modality: PSMA PET/CT | tracer: 18F-PSMA | view: axial | PET matrix: 256×256
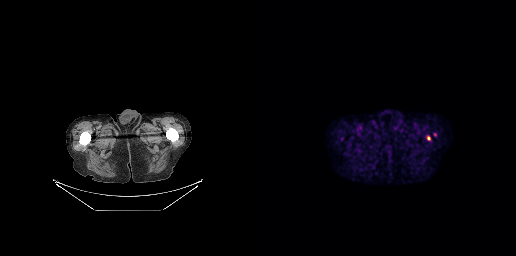
Coordinates are pixels of the whole 516×256 image, on the PET (right) panel. Small PSMA-avid focus (2 to 4 PET voxels across) near (center x, center y): (428, 138).